Technique: Two-panel axial: CT | PSMA PET, [68Ga]Ga-PSMA-11 tracer. slice position z = -557 mm.
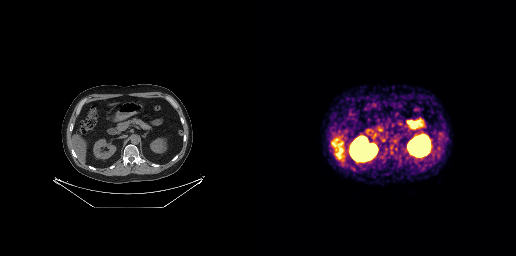
Findings: No PSMA-avid tumor lesions on this slice.